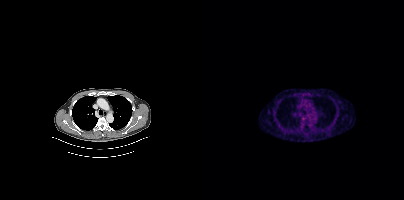
modality: PSMA PET/CT | tracer: 18F | view: axial | PET matrix: 200×200
Negative for PSMA-avid disease on this slice.